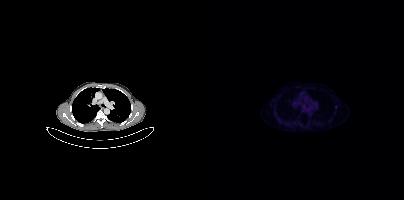
Only PSMA-avid lesion pieces thinner than 2 PET voxels on this slice (not listed).